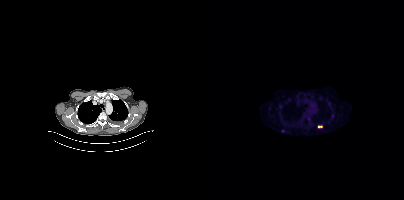
Coordinates are pixels of the whole 404×200 image, on the PET (right) panel. PSMA-avid tumor lesion bounding boxes:
| # | x0 | y0 | x1 | y1 |
|---|---|---|---|---|
| 1 | 318 | 126 | 322 | 127 |
Small PSMA-avid foci (2 to 4 PET voxels across) near (center x, center y): (280, 106); (332, 115).
Left: CT. Right: PSMA PET, same axial level, [18F]PSMA-1007 tracer. Acquired on Siemens Biograph mCT Flow 20. PET matrix 200×200, 4.1 mm in-plane voxel size.